modality: PSMA PET/CT | tracer: [18F]PSMA-1007 | view: axial | PET matrix: 256×256
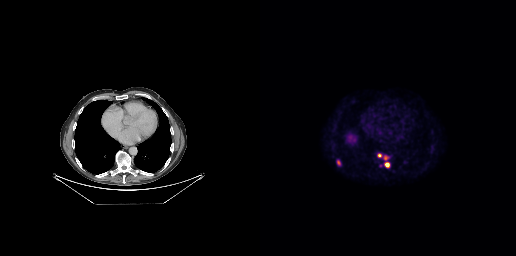
Coordinates are pixels of the whole 516×256 image, on the PET (right) panel. (showing 4 of 5 foci) PSMA-avid tumor lesion bounding boxes (x0, y0)-(x1, y1): (384, 162)-(390, 167) / (337, 160)-(340, 165) / (378, 153)-(381, 157). Small PSMA-avid focus (2 to 4 PET voxels across) near (center x, center y): (385, 157).